Two-panel axial: CT | PSMA PET, [18F]PSMA-1007 tracer.
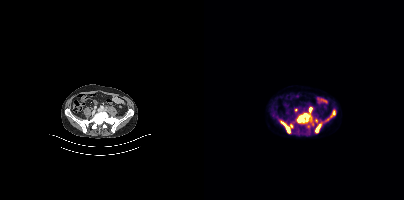
Coordinates are pixels of the whole 404×200 image, on the PET (right) panel. PSMA-avid tumor lesion bounding boxes:
| # | x0 | y0 | x1 | y1 |
|---|---|---|---|---|
| 1 | 297 | 113 | 311 | 122 |
| 2 | 281 | 121 | 290 | 133 |
| 3 | 315 | 124 | 321 | 132 |
| 4 | 309 | 107 | 311 | 111 |
Small PSMA-avid foci (2 to 4 PET voxels across) near (center x, center y): (291, 125); (333, 112); (295, 109).